Paired axial CT (left) and PSMA PET (right), 18F tracer. Acquired on Siemens Biograph mCT Flow 20.
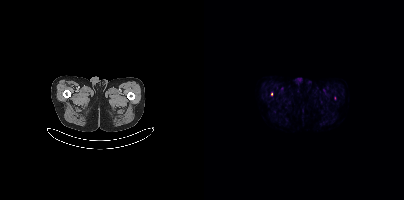
Coordinates are pixels of the whole 404×200 image, on the PET (right) panel. (showing 1 of 2 foci) Small PSMA-avid focus (2 to 4 PET voxels across) near (center x, center y): (271, 93).